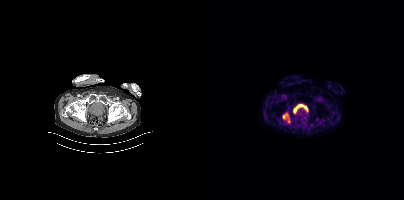
{"image_size":[404,200],"boxes_on":"pet_panel","coord_format":"x0,y0,x1,y1","lesion_bboxes":[[283,113,287,118]],"small_foci_centers":[[288,121]],"modality":"PSMA PET/CT","view":"axial","tracer":"[18F]PSMA-1007"}